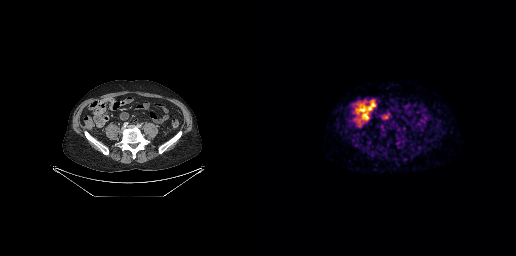
Negative for PSMA-avid disease on this slice. Left: CT. Right: PSMA PET, same axial level, 68Ga-PSMA tracer. Slice position z = -741 mm.